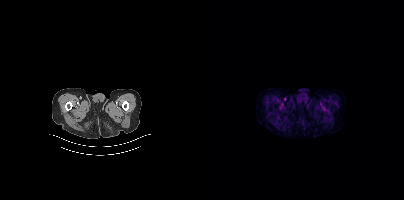
Technique: Left: CT. Right: PSMA PET, same axial level, [18F]PSMA-1007 tracer. acquired on Siemens Biograph mCT Flow 20.
Findings: No PSMA-avid tumor lesions on this slice.